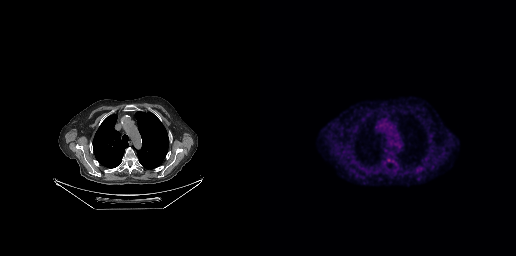
This slice has no annotated PSMA-avid lesion.